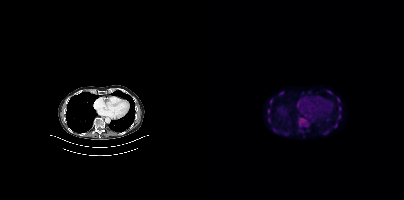
Coordinates are pixels of the whole 404×200 image, on the PET (right) panel. PSMA-avid tumor lesion bounding boxes (x0, y0)-(x1, y1): (267, 109)-(270, 113); (338, 114)-(340, 119); (337, 98)-(340, 102); (270, 99)-(272, 104); (339, 106)-(341, 111).